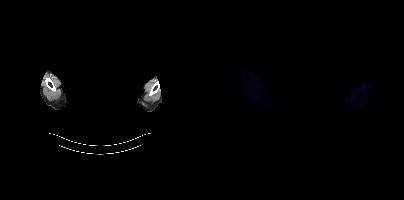
modality: PSMA PET/CT | tracer: 18F | view: axial | PET matrix: 200×200 | redaction: head region blanked (face removed)
Negative for PSMA-avid disease on this slice.